Paired axial CT (left) and PSMA PET (right), 18F-PSMA tracer. Slice 73 of 373.
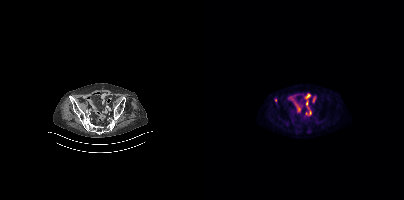
Coordinates are pixels of the whole 404×200 image, on the PET (right) panel. Small PSMA-avid focus (2 to 4 PET voxels across) near (center x, center y): (275, 100).